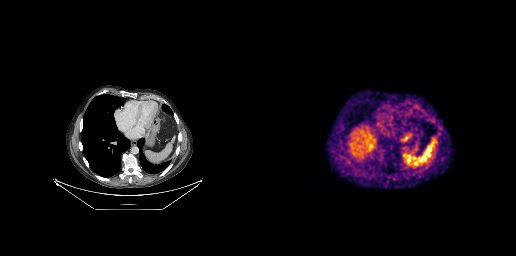
Paired axial CT (left) and PSMA PET (right), 68Ga tracer. Slice position z = -458 mm. PET matrix 256×256, 2.7 mm in-plane voxel size. Negative for PSMA-avid disease on this slice.